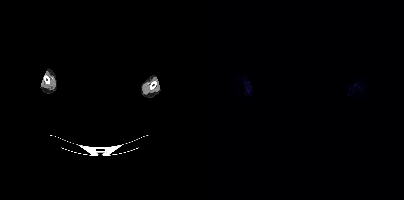
Negative for PSMA-avid disease on this slice. An anonymization step blacked out a rectangle over the head in this scan. Left: CT. Right: PSMA PET, same axial level, 18F tracer. Acquired on Siemens Biograph mCT Flow 20.